Technique: Left: CT. Right: PSMA PET, same axial level, 18F tracer. PET matrix 200×200, 4.1 mm in-plane voxel size.
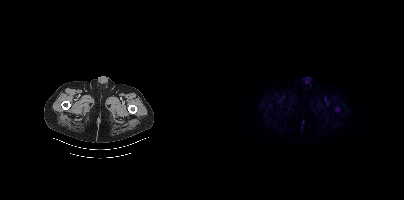
Findings: Coordinates are pixels of the whole 404×200 image, on the PET (right) panel. PSMA-avid tumor lesion bounding box (x1, y1, x2, y2): x1=335 y1=107 x2=339 y2=111.